Technique: Left: CT. Right: PSMA PET, same axial level, 18F tracer. acquired on Siemens Biograph mCT Flow 20.
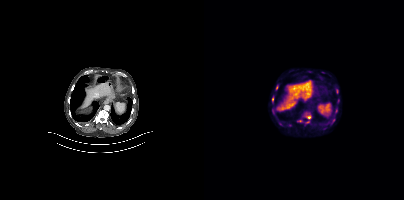
Findings: Coordinates are pixels of the whole 404×200 image, on the PET (right) panel. PSMA-avid tumor lesion bounding boxes (x0,y0,x1,y1): [303,112,311,119], [277,119,284,126], [272,108,276,115], [323,124,329,129], [335,88,338,94], [297,120,302,122], [276,85,278,89], [335,109,337,113], [332,119,334,123], [272,97,273,101], [277,103,281,107]. Small PSMA-avid foci (2 to 4 PET voxels across) near (center x, center y): (307, 122), (338, 100).